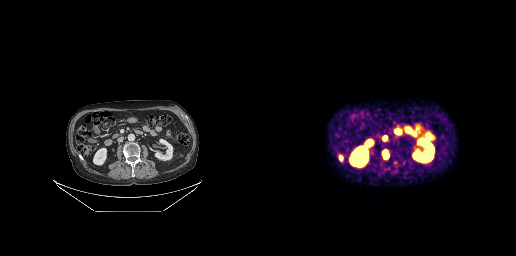
Technique: Left: CT. Right: PSMA PET, same axial level, [68Ga]Ga-PSMA-11 tracer. slice position z = -470 mm. PET matrix 256×256, 2.7 mm in-plane voxel size.
Findings: Coordinates are pixels of the whole 516×256 image, on the PET (right) panel. PSMA-avid tumor lesion bounding boxes (x0,y0,x1,y1): [383,150,388,158], [338,155,343,161]. Small PSMA-avid focus (2 to 4 PET voxels across) near (center x, center y): (385, 137).